De-identified by setting a box covering the face to black before release. Left: CT. Right: PSMA PET, same axial level, 18F tracer. Acquired on Siemens Biograph mCT Flow 20. PET matrix 200×200, 4.1 mm in-plane voxel size.
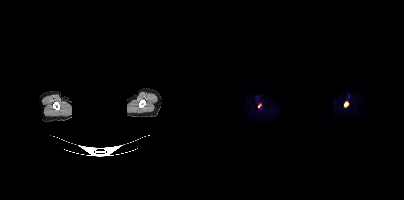
Coordinates are pixels of the whole 404×200 image, on the PET (right) panel. PSMA-avid tumor lesion bounding box (x1, y1, x2, y2): x1=344 y1=102 x2=348 y2=106. Small PSMA-avid focus (2 to 4 PET voxels across) near (center x, center y): (259, 105).